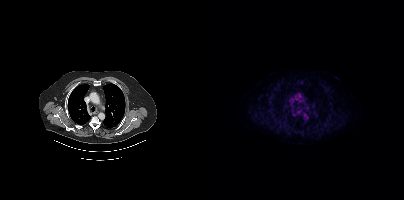
Left: CT. Right: PSMA PET, same axial level, 18F-PSMA tracer. Negative for PSMA-avid disease on this slice.